Paired axial CT (left) and PSMA PET (right), [18F]PSMA-1007 tracer.
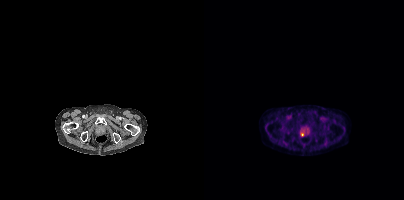
Coordinates are pixels of the whole 404×200 image, on the PET (right) panel. PSMA-avid tumor lesion bounding boxes (partial; 1 more focus not listed):
| # | x0 | y0 | x1 | y1 |
|---|---|---|---|---|
| 1 | 300 | 132 | 303 | 136 |